De-identified by setting a box covering the face to black before release.
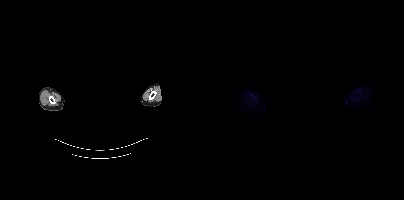
This slice has no annotated PSMA-avid lesion.